- Paired axial CT (left) and PSMA PET (right), 68Ga-PSMA tracer
- acquired on Siemens Biograph mCT Flow 20
- PET matrix 200×200, 4.1 mm in-plane voxel size
- a rectangular region was set to black for de-identification
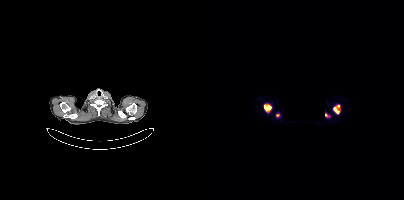
Findings: Coordinates are pixels of the whole 404×200 image, on the PET (right) panel. (showing 4 of 5 foci) PSMA-avid tumor lesion bounding boxes (x0, y0)-(x1, y1): (264, 105)-(271, 112) | (333, 105)-(339, 113). Small PSMA-avid foci (2 to 4 PET voxels across) near (center x, center y): (326, 114) | (277, 115).